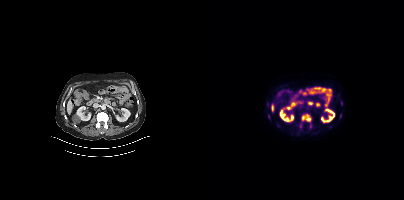
Coordinates are pixels of the whole 404×200 image, on the PET (right) panel. (showing 3 of 4 foci) PSMA-avid tumor lesion bounding box (x0,y0,x1,y1): [301,114,311,121]. Small PSMA-avid foci (2 to 4 PET voxels across) near (center x, center y): (268, 116), (340, 115).